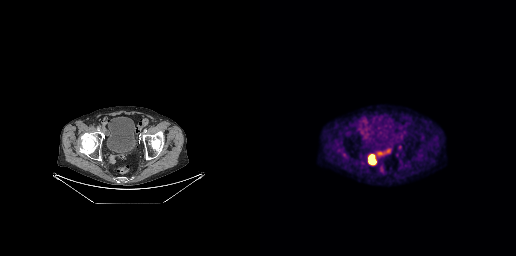
{"modality":"PSMA PET/CT","view":"axial","tracer":"18F-PSMA","image_size":[516,256],"boxes_on":"pet_panel","coord_format":"x0,y0,x1,y1","lesion_bboxes":[[368,154,376,164]]}